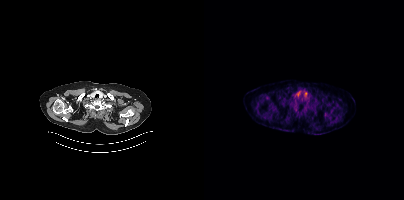
{"modality":"PSMA PET/CT","view":"axial","tracer":"18F","image_size":[404,200],"boxes_on":"pet_panel","coord_format":"x0,y0,x1,y1","psma_avid_lesions":false}